Left: CT. Right: PSMA PET, same axial level, 18F-PSMA tracer. Acquired on Siemens Biograph mCT Flow 20.
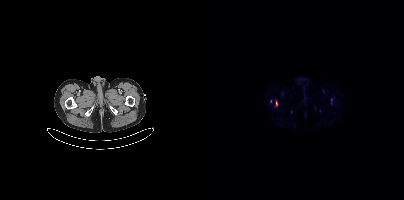
Only PSMA-avid lesion pieces thinner than 2 PET voxels on this slice (not listed).